Two-panel axial: CT | PSMA PET, 18F tracer. Acquired on Siemens Biograph mCT Flow 20. Slice position z = -571 mm. PET matrix 200×200, 4.1 mm in-plane voxel size.
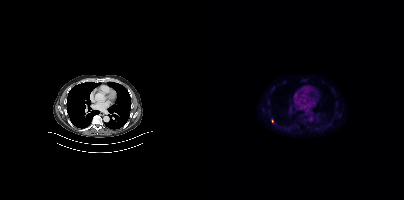
Only PSMA-avid lesion pieces thinner than 2 PET voxels on this slice (not listed).